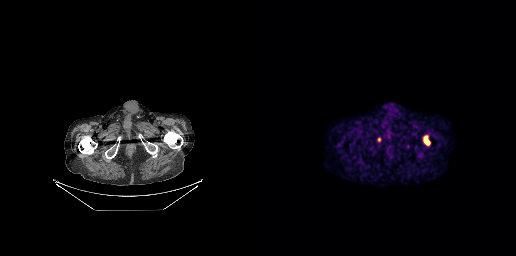
Coordinates are pixels of the whole 516×256 image, on the PET (right) panel. PSMA-avid tumor lesion bounding box (x0, y0)-(x1, y1): (423, 135)-(430, 145).